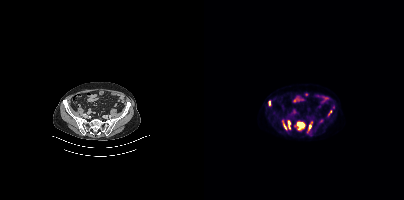
Coordinates are pixels of the whole 404×200 image, on the PET (right) panel. (showing 7 of 8 foci) PSMA-avid tumor lesion bounding boxes (x0,y0,x1,y1): [297,122,305,129], [287,120,290,128], [308,124,311,130], [282,121,286,129], [269,101,270,105], [328,110,331,115]. Small PSMA-avid focus (2 to 4 PET voxels across) near (center x, center y): (321, 120).